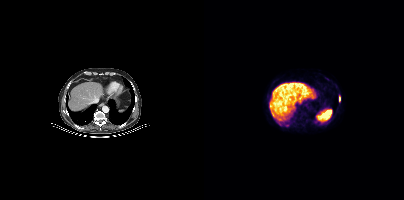
- Two-panel axial: CT | PSMA PET, 18F tracer
- PET matrix 200×200, 4.1 mm in-plane voxel size
Findings: Coordinates are pixels of the whole 404×200 image, on the PET (right) panel. PSMA-avid tumor lesion bounding box (x0, y0)-(x1, y1): (339, 96)-(340, 101). Small PSMA-avid focus (2 to 4 PET voxels across) near (center x, center y): (287, 125).